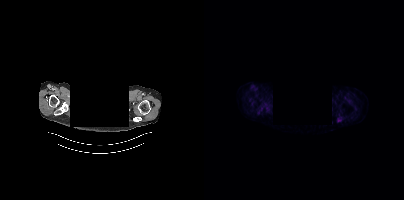
Coordinates are pixels of the whole 404×200 image, on the PET (right) panel. PSMA-avid tumor lesion bounding boxes:
| # | x0 | y0 | x1 | y1 |
|---|---|---|---|---|
| 1 | 337 | 117 | 342 | 122 |
Two-panel axial: CT | PSMA PET, 18F tracer. Slice position z = -200 mm. A rectangular block over the head has been blanked out for de-identification.